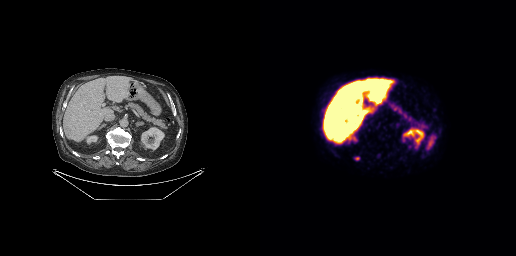
Findings: Coordinates are pixels of the whole 516×256 image, on the PET (right) panel. PSMA-avid tumor lesion bounding box (x0, y0)-(x1, y1): (355, 157)-(359, 160).
Technique: Two-panel axial: CT | PSMA PET, 18F tracer. PET matrix 256×256, 2.7 mm in-plane voxel size.